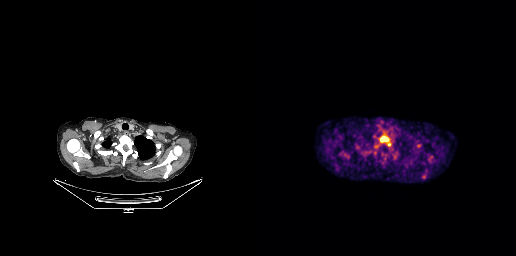
Paired axial CT (left) and PSMA PET (right), [18F]PSMA-1007 tracer. Acquired on GE Discovery 690. PET matrix 256×256, 2.7 mm in-plane voxel size.
Coordinates are pixels of the whole 516×256 image, on the PET (right) panel. PSMA-avid tumor lesion bounding boxes:
| # | x0 | y0 | x1 | y1 |
|---|---|---|---|---|
| 1 | 380 | 136 | 388 | 142 |
Small PSMA-avid focus (2 to 4 PET voxels across) near (center x, center y): (389, 144).